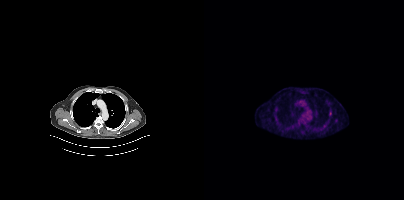
Left: CT. Right: PSMA PET, same axial level, 18F tracer. Acquired on Siemens Biograph mCT Flow 20. Slice position z = -519 mm. PET matrix 200×200, 4.1 mm in-plane voxel size. Coordinates are pixels of the whole 404×200 image, on the PET (right) panel. Small PSMA-avid focus (2 to 4 PET voxels across) near (center x, center y): (330, 113).